Technique: Left: CT. Right: PSMA PET, same axial level, 68Ga tracer. acquired on GE Discovery 690. slice 125 of 263. PET matrix 256×256, 2.7 mm in-plane voxel size.
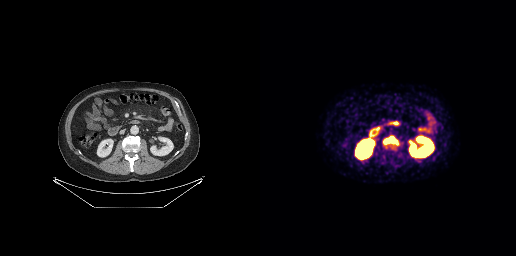
Findings: Coordinates are pixels of the whole 516×256 image, on the PET (right) panel. PSMA-avid tumor lesion bounding box (x0, y0)-(x1, y1): (384, 137)-(396, 143).